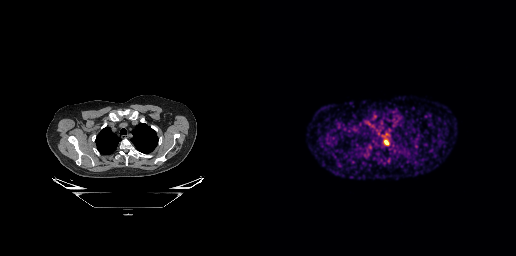
Technique: Left: CT. Right: PSMA PET, same axial level, [68Ga]Ga-PSMA-11 tracer. slice 218 of 263.
Findings: Coordinates are pixels of the whole 516×256 image, on the PET (right) panel. PSMA-avid tumor lesion bounding box (x0,y0,x1,y1): [384,140,388,144].